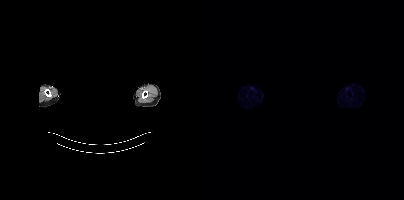
The face region was removed for patient privacy by blanking a rectangle over the head. Paired axial CT (left) and PSMA PET (right), [18F]PSMA-1007 tracer. No tumor lesions annotated on this slice.